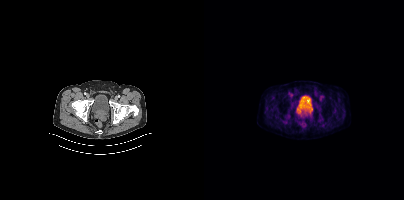
{"image_size":[404,200],"boxes_on":"pet_panel","coord_format":"x0,y0,x1,y1","lesion_bboxes":[],"small_foci_centers":[[305,113]],"modality":"PSMA PET/CT","view":"axial","tracer":"18F-PSMA"}